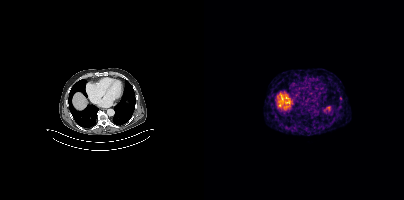
{"modality":"PSMA PET/CT","view":"axial","tracer":"68Ga-PSMA","image_size":[404,200],"boxes_on":"pet_panel","coord_format":"x0,y0,x1,y1","lesion_bboxes":[],"small_foci_centers":[[340,98]]}